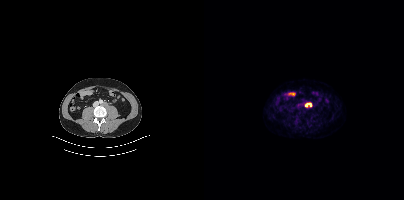
Coordinates are pixels of the whole 404×200 image, on the PET (right) panel. PSMA-avid tumor lesion bounding box (x0, y0)-(x1, y1): (305, 103)-(311, 106).
modality: PSMA PET/CT | tracer: 18F | view: axial | PET matrix: 200×200